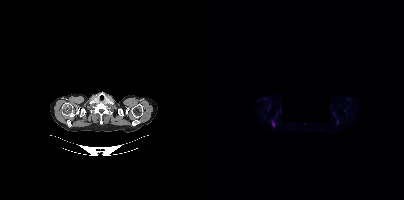
{"modality":"PSMA PET/CT","view":"axial","tracer":"18F-PSMA","image_size":[404,200],"boxes_on":"pet_panel","coord_format":"x0,y0,x1,y1","de-identification":"rectangular block set to black","lesion_bboxes":[[272,121,274,126]],"small_foci_centers":[[337,121]]}